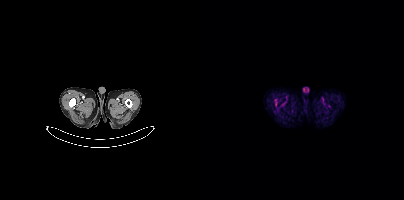
Coordinates are pixels of the whole 404×200 image, on the PET (right) panel. PSMA-avid tumor lesion bounding boxes:
| # | x0 | y0 | x1 | y1 |
|---|---|---|---|---|
| 1 | 275 | 102 | 277 | 106 |
Paired axial CT (left) and PSMA PET (right), 18F-PSMA tracer. PET matrix 200×200, 4.1 mm in-plane voxel size.